Left: CT. Right: PSMA PET, same axial level, [18F]PSMA-1007 tracer. Slice position z = -677 mm.
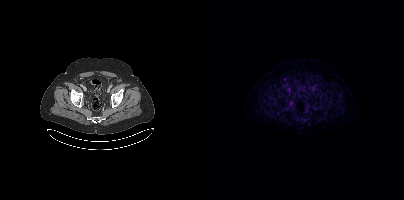
Coordinates are pixels of the whole 404×200 image, on the PET (right) panel. PSMA-avid tumor lesion bounding box (x1, y1, x2, y2): x1=289 y1=101 x2=293 y2=105.